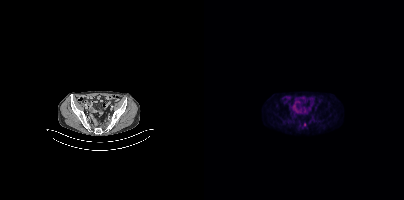
Coordinates are pixels of the whole 404×200 image, on the PET (right) panel. PSMA-avid tumor lesion bounding box (x0,y0,x1,y1): [302,124,305,128]. Small PSMA-avid focus (2 to 4 PET voxels across) near (center x, center y): (310, 121).